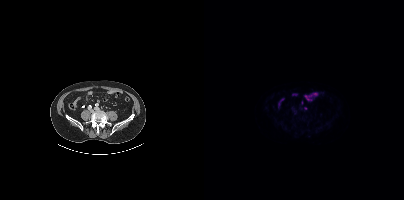
{"modality":"PSMA PET/CT","view":"axial","tracer":"[18F]PSMA-1007","image_size":[404,200],"boxes_on":"pet_panel","coord_format":"x0,y0,x1,y1","lesion_bboxes":[],"small_foci_centers":[[305,108]]}